The face region was removed for patient privacy by blanking a rectangle over the head.
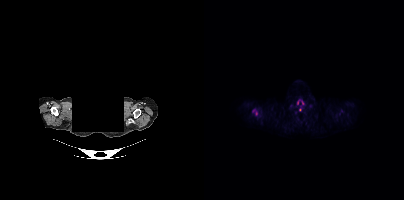
Coordinates are pixels of the whole 404×200 image, on the PET (right) panel. Small PSMA-avid foci (2 to 4 PET voxels across) near (center x, center y): (256, 113), (299, 109), (253, 110).